Left: CT. Right: PSMA PET, same axial level, [18F]PSMA-1007 tracer. Acquired on Siemens Biograph mCT Flow 20. Slice position z = 80 mm. PET matrix 200×200, 4.1 mm in-plane voxel size.
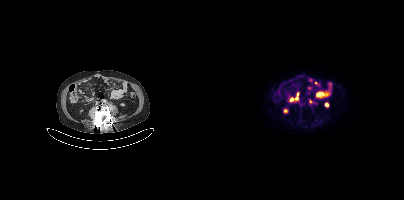
Coordinates are pixels of the whole 404×200 image, on the PET (right) panel. PSMA-avid tumor lesion bounding box (x0,y0,x1,y1): [295,93,298,99]. Small PSMA-avid foci (2 to 4 PET voxels across) near (center x, center y): (291, 99) (310, 101).